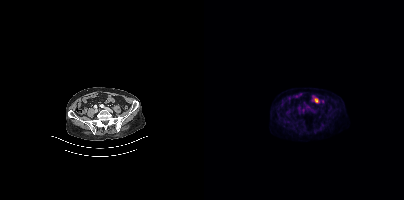
Paired axial CT (left) and PSMA PET (right), 18F-PSMA tracer. Slice position z = -1340 mm. Only PSMA-avid lesion pieces thinner than 2 PET voxels on this slice (not listed).